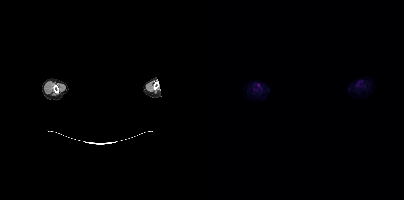
An anonymization step blacked out a rectangle over the head in this scan.
Negative for PSMA-avid disease on this slice.